- Left: CT. Right: PSMA PET, same axial level, 18F-PSMA tracer
- slice position z = -642 mm
- PET matrix 256×256, 2.7 mm in-plane voxel size
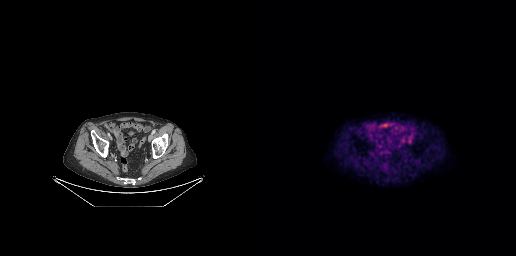
Findings: No tumor lesions annotated on this slice.